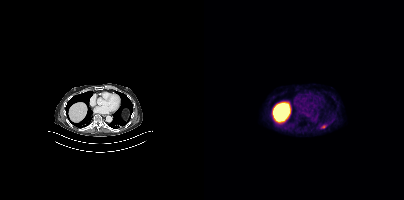
- Two-panel axial: CT | PSMA PET, [18F]PSMA-1007 tracer
- acquired on Siemens Biograph mCT Flow 20
- PET matrix 200×200, 4.1 mm in-plane voxel size
Findings: Coordinates are pixels of the whole 404×200 image, on the PET (right) panel. PSMA-avid tumor lesion bounding box (x1, y1, x2, y2): x1=321 y1=125 x2=326 y2=128.